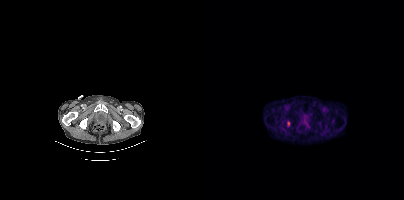
Findings: Coordinates are pixels of the whole 404×200 image, on the PET (right) panel. PSMA-avid tumor lesion bounding box (x0, y0)-(x1, y1): (287, 122)-(290, 126).
Technique: Left: CT. Right: PSMA PET, same axial level, 18F tracer. acquired on Siemens Biograph mCT Flow 20.